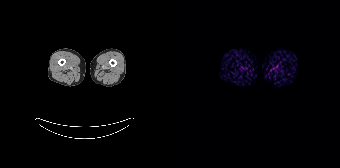
Findings: This slice has no annotated PSMA-avid lesion.
- Paired axial CT (left) and PSMA PET (right), [68Ga]Ga-PSMA-11 tracer
- PET matrix 168×168, 4.1 mm in-plane voxel size